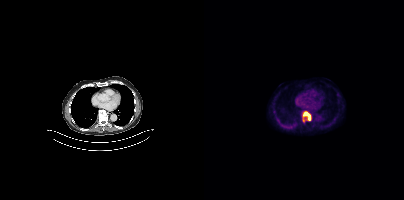
Left: CT. Right: PSMA PET, same axial level, 18F tracer. Acquired on Siemens Biograph mCT Flow 20. PET matrix 200×200, 4.1 mm in-plane voxel size.
Coordinates are pixels of the whole 404×200 image, on the PET (right) panel. PSMA-avid tumor lesion bounding boxes:
| # | x0 | y0 | x1 | y1 |
|---|---|---|---|---|
| 1 | 302 | 111 | 311 | 121 |